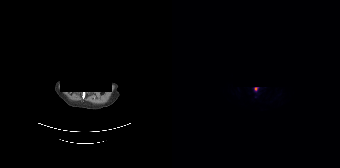
modality: PSMA PET/CT | tracer: 18F-PSMA | view: axial | deidentification: face masked with black rectangle
Coordinates are pixels of the whole 340×168 image, on the PET (right) panel. Small PSMA-avid focus (2 to 4 PET voxels across) near (center x, center y): (255, 88).